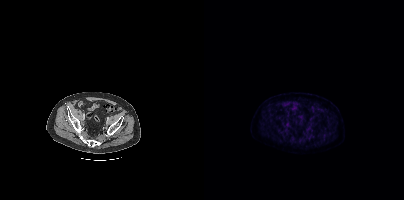
{"modality":"PSMA PET/CT","view":"axial","tracer":"18F-PSMA","image_size":[404,200],"boxes_on":"pet_panel","coord_format":"x0,y0,x1,y1","psma_avid_lesions":false}